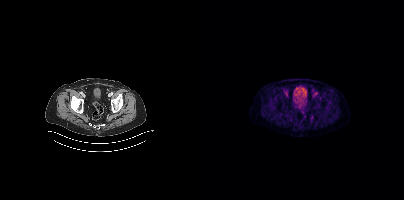
- Left: CT. Right: PSMA PET, same axial level, 18F-PSMA tracer
- acquired on Siemens Biograph mCT Flow 20
- slice position z = -1468 mm
Findings: No PSMA-avid tumor lesions on this slice.